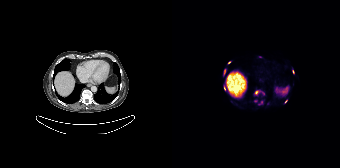
Findings: Coordinates are pixels of the whole 340×168 image, on the PET (right) panel. (showing 9 of 10 foci) PSMA-avid tumor lesion bounding boxes (x0, y0)-(x1, y1): (254, 90)-(264, 95) | (292, 68)-(294, 74) | (258, 101)-(262, 105) | (224, 86)-(225, 90). Small PSMA-avid foci (2 to 4 PET voxels across) near (center x, center y): (255, 101) | (229, 62) | (285, 101) | (260, 56) | (224, 70).
- Left: CT. Right: PSMA PET, same axial level, 18F-PSMA tracer
- slice position z = -860 mm
- PET matrix 168×168, 4.1 mm in-plane voxel size